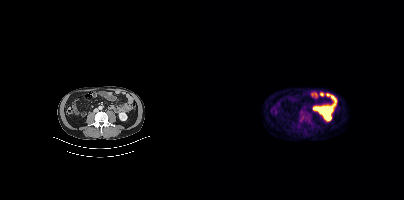
Coordinates are pixels of the whole 404×200 image, on the PET (right) panel. PSMA-avid tumor lesion bounding box (x0,y0,x1,y1): [299,111,311,123].